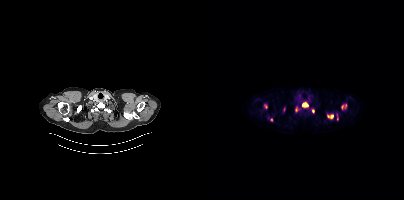
modality: PSMA PET/CT | tracer: [18F]PSMA-1007 | view: axial
Coordinates are pixels of the whole 404×200 image, on the PET (right) panel. (showing 7 of 10 foci) PSMA-avid tumor lesion bounding boxes (x1, y1, x2, y2): x1=302 y1=103 x2=308 y2=106 | x1=328 y1=115 x2=333 y2=118. Small PSMA-avid foci (2 to 4 PET voxels across) near (center x, center y): (266, 106) | (297, 107) | (284, 108) | (345, 105) | (271, 119).